modality: PSMA PET/CT | tracer: [18F]PSMA-1007 | view: axial
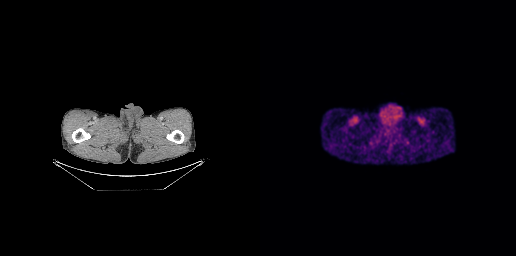
No tumor lesions annotated on this slice.